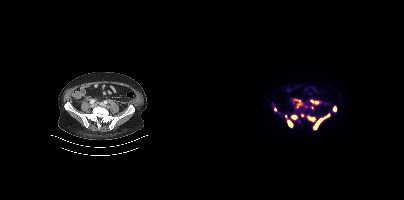
Two-panel axial: CT | PSMA PET, 18F-PSMA tracer.
Coordinates are pixels of the whole 404×200 image, on the PET (right) panel. PSMA-avid tumor lesion bounding boxes:
| # | x0 | y0 | x1 | y1 |
|---|---|---|---|---|
| 1 | 313 | 113 | 330 | 129 |
| 2 | 287 | 120 | 293 | 127 |
| 3 | 307 | 116 | 315 | 121 |
| 4 | 295 | 99 | 301 | 107 |
| 5 | 310 | 100 | 319 | 104 |
| 6 | 291 | 115 | 297 | 119 |
| 7 | 333 | 106 | 336 | 111 |
Small PSMA-avid foci (2 to 4 PET voxels across) near (center x, center y): (302, 115); (275, 109); (285, 116); (312, 107).